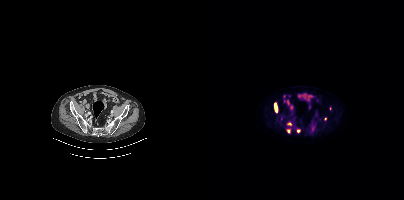
Findings: Coordinates are pixels of the whole 404×200 image, on the PET (right) panel. (showing 5 of 6 foci) PSMA-avid tumor lesion bounding box (x1, y1, x2, y2): x1=274 y1=102 x2=277 y2=112. Small PSMA-avid foci (2 to 4 PET voxels across) near (center x, center y): (288, 131) / (330, 108) / (289, 123) / (298, 130).
- Paired axial CT (left) and PSMA PET (right), [18F]PSMA-1007 tracer
- slice position z = -1432 mm
- PET matrix 200×200, 4.1 mm in-plane voxel size